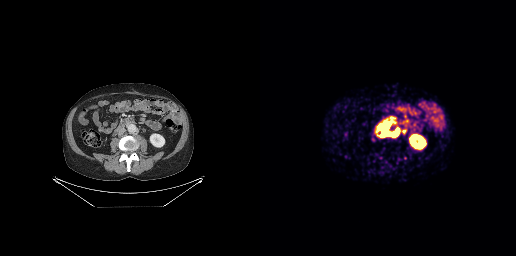
Coordinates are pixels of the whole 516×256 image, on the PET (right) panel. PSMA-avid tumor lesion bounding box (x0,y0,x1,y1): [381,122,399,136].